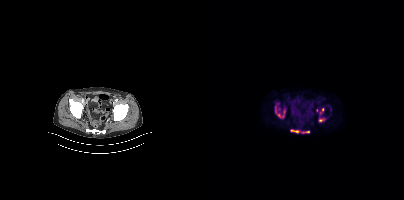
Coordinates are pixels of the whole 404×200 image, on the PET (right) panel. (showing 5 of 6 foci) PSMA-avid tumor lesion bounding boxes (x0,y0,x1,y1): [275,106,285,117] [290,129,299,133] [302,131,309,133]. Small PSMA-avid foci (2 to 4 PET voxels across) near (center x, center y): (320, 120) (322, 109).